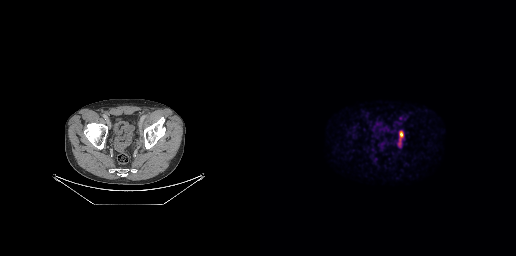
Findings: Coordinates are pixels of the whole 516×256 image, on the PET (right) panel. PSMA-avid tumor lesion bounding box (x1, y1, x2, y2): x1=399 y1=131 x2=403 y2=145.
- Two-panel axial: CT | PSMA PET, [18F]PSMA-1007 tracer